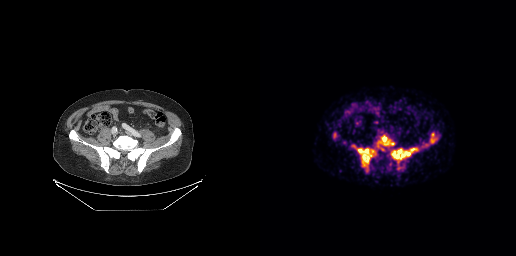
Coordinates are pixels of the whole 516×256 image, on the PET (right) panel. PSMA-avid tumor lesion bounding boxes (x0, y0)-(x1, y1): (391, 148)-(417, 159); (358, 148)-(372, 165); (382, 136)-(394, 145). Small PSMA-avid focus (2 to 4 PET voxels across) near (center x, center y): (372, 151).